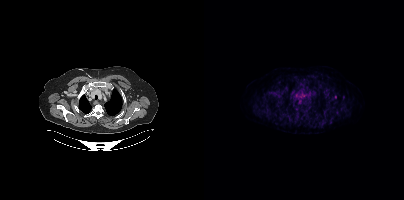
Findings: Coordinates are pixels of the whole 404×200 image, on the PET (right) panel. Small PSMA-avid focus (2 to 4 PET voxels across) near (center x, center y): (334, 97).
Technique: Paired axial CT (left) and PSMA PET (right), 18F tracer. slice position z = -189 mm. PET matrix 200×200, 4.1 mm in-plane voxel size.